Technique: Two-panel axial: CT | PSMA PET, 68Ga-PSMA tracer. slice position z = -835 mm.
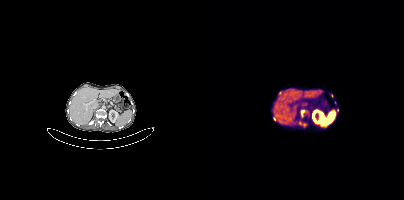
Findings: Coordinates are pixels of the whole 404×200 image, on the PET (right) panel. (showing 6 of 7 foci) PSMA-avid tumor lesion bounding boxes (x0,y0,x1,y1): [299,121,306,126], [301,110,305,116], [279,91,281,95]. Small PSMA-avid foci (2 to 4 PET voxels across) near (center x, center y): (274, 118), (337, 110), (331, 95).